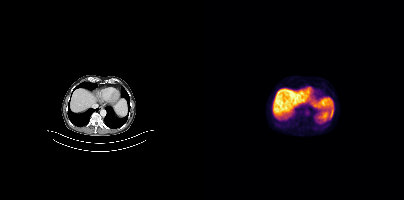
- Paired axial CT (left) and PSMA PET (right), 18F tracer
- slice position z = -598 mm
Findings: No tumor lesions annotated on this slice.